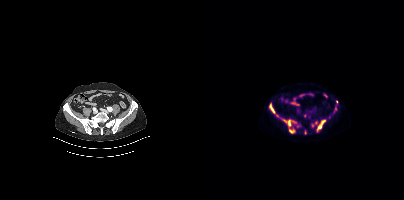
Findings: Coordinates are pixels of the whole 404×200 image, on the PET (right) panel. (showing 7 of 10 foci) PSMA-avid tumor lesion bounding boxes (x0, y0)-(x1, y1): (283, 119)-(298, 133); (316, 120)-(325, 131); (269, 103)-(275, 113). Small PSMA-avid foci (2 to 4 PET voxels across) near (center x, center y): (312, 125); (335, 108); (277, 115); (336, 101).
Technique: Two-panel axial: CT | PSMA PET, [18F]PSMA-1007 tracer. PET matrix 200×200, 4.1 mm in-plane voxel size.